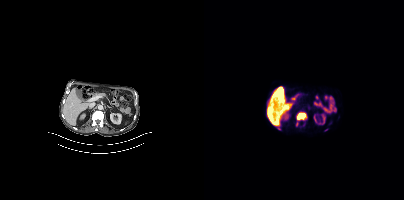
Two-panel axial: CT | PSMA PET, [18F]PSMA-1007 tracer. Coordinates are pixels of the whole 404×200 image, on the PET (right) panel. (showing 2 of 4 foci) PSMA-avid tumor lesion bounding boxes (x1, y1, x2, y2): x1=297 y1=112 x2=306 y2=120 / x1=275 y1=125 x2=280 y2=129.